Paired axial CT (left) and PSMA PET (right), 68Ga-PSMA tracer. Slice 27 of 263.
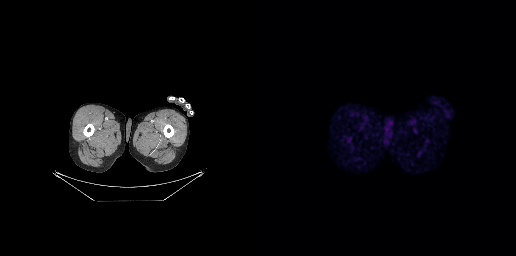
Negative for PSMA-avid disease on this slice.